Two-panel axial: CT | PSMA PET, 68Ga-PSMA tracer. Acquired on GE Discovery 690.
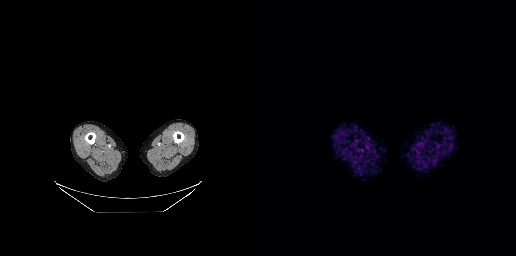
No tumor lesions annotated on this slice.